- Paired axial CT (left) and PSMA PET (right), 18F-PSMA tracer
- acquired on Siemens Biograph mCT Flow 20
- slice 270 of 442
- PET matrix 200×200, 4.1 mm in-plane voxel size
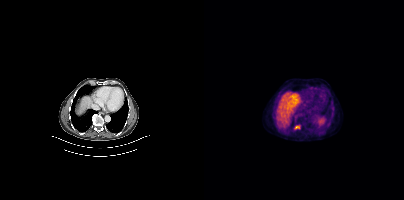
Findings: Coordinates are pixels of the whole 404×200 image, on the PET (right) panel. (showing 1 of 3 foci) Small PSMA-avid focus (2 to 4 PET voxels across) near (center x, center y): (297, 126).